Technique: Two-panel axial: CT | PSMA PET, 18F tracer. acquired on Siemens Biograph mCT Flow 20. slice position z = 324 mm. PET matrix 200×200, 4.1 mm in-plane voxel size.
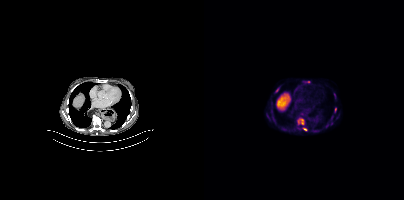
Findings: Coordinates are pixels of the whole 404×200 image, on the PET (right) panel. PSMA-avid tumor lesion bounding boxes (x1, y1, x2, y2): x1=297 y1=118 x2=304 y2=125 / x1=302 y1=127 x2=307 y2=131 / x1=275 y1=88 x2=279 y2=92 / x1=305 y1=81 x2=310 y2=82 / x1=335 y1=108 x2=336 y2=112. Small PSMA-avid focus (2 to 4 PET voxels across) near (center x, center y): (334, 95).